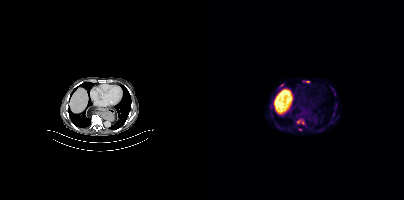
Coordinates are pixels of the whole 404×200 image, on the PET (right) panel. (showing 4 of 8 foci) PSMA-avid tumor lesion bounding boxes (x1, y1, x2, y2): x1=296 y1=118 x2=304 y2=124; x1=278 y1=84 x2=283 y2=88. Small PSMA-avid foci (2 to 4 PET voxels across) near (center x, center y): (307, 81); (299, 129).